modality: PSMA PET/CT | tracer: 68Ga | view: axial
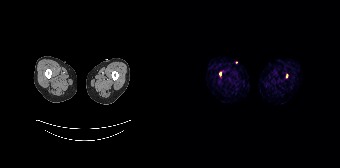
Coordinates are pixels of the whole 340×168 image, on the PET (right) panel. Small PSMA-avid foci (2 to 4 PET voxels across) near (center x, center y): (220, 73); (286, 75).